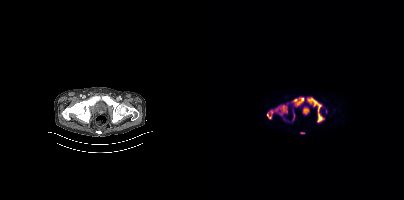
Coordinates are pixels of the whole 404×200 image, on the PET (right) panel. (showing 4 of 6 foci) PSMA-avid tumor lesion bounding boxes (x0, y0)-(x1, y1): (267, 103)-(287, 119) / (308, 98)-(323, 122) / (293, 98)-(303, 106). Small PSMA-avid focus (2 to 4 PET voxels across) near (center x, center y): (302, 132).